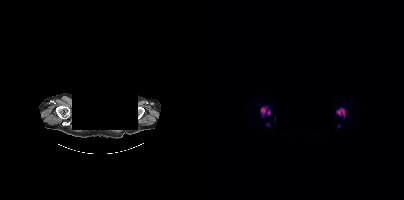
Coordinates are pixels of the whole 404×200 image, on the PET (right) panel. PSMA-avid tumor lesion bounding boxes (x1, y1, x2, y2): x1=260 y1=106 x2=270 y2=117; x1=336 y1=108 x2=345 y2=117. Small PSMA-avid foci (2 to 4 PET voxels across) near (center x, center y): (267, 124); (339, 125). Paired axial CT (left) and PSMA PET (right), [18F]PSMA-1007 tracer. Slice 366 of 423. PET matrix 200×200, 4.1 mm in-plane voxel size. De-identified by setting a box covering the face to black before release.